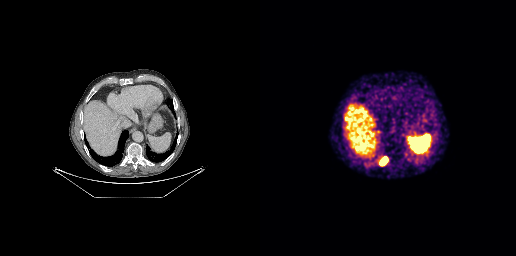
{"modality":"PSMA PET/CT","view":"axial","tracer":"68Ga","image_size":[516,256],"boxes_on":"pet_panel","coord_format":"x0,y0,x1,y1","lesion_bboxes":[[380,157,387,165]]}